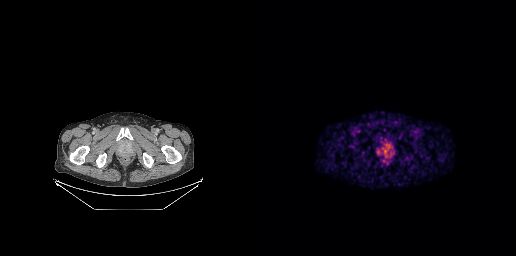
Coordinates are pixels of the whole 516×256 image, on the PET (right) panel. PSMA-avid tumor lesion bounding box (x0,y0,x1,y1): [376,143,394,157].